Two-panel axial: CT | PSMA PET, [18F]PSMA-1007 tracer. PET matrix 200×200, 4.1 mm in-plane voxel size.
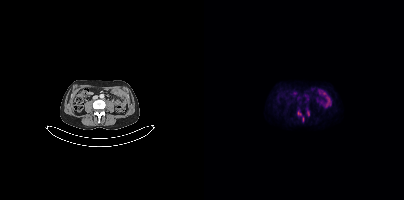
Coordinates are pixels of the whole 404×200 image, on the PET (right) panel. (showing 2 of 4 foci) Small PSMA-avid foci (2 to 4 PET voxels across) near (center x, center y): (299, 113); (308, 113).